Left: CT. Right: PSMA PET, same axial level, [18F]PSMA-1007 tracer. Acquired on Siemens Biograph mCT Flow 20. PET matrix 200×200, 4.1 mm in-plane voxel size.
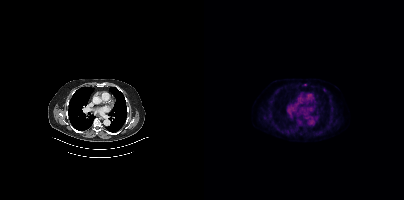
Only PSMA-avid lesion pieces thinner than 2 PET voxels on this slice (not listed).